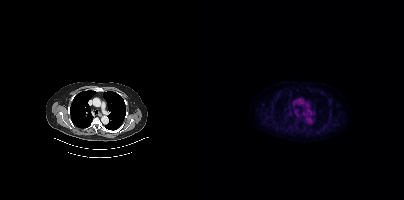
Negative for PSMA-avid disease on this slice.